Paired axial CT (left) and PSMA PET (right), 18F tracer. Slice position z = -742 mm.
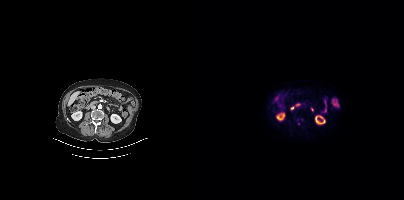
Coordinates are pixels of the whole 404×200 image, on the PET (right) panel. (showing 1 of 2 foci) Small PSMA-avid focus (2 to 4 PET voxels across) near (center x, center y): (301, 119).